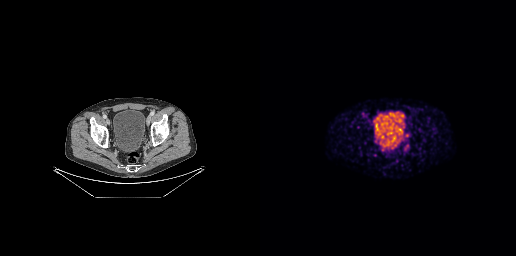
{"modality":"PSMA PET/CT","view":"axial","tracer":"68Ga-PSMA","image_size":[516,256],"boxes_on":"pet_panel","coord_format":"x0,y0,x1,y1","lesion_bboxes":[],"small_foci_centers":[[406,135]]}